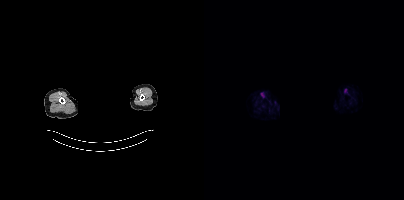
This slice has no annotated PSMA-avid lesion.
de-identification: facial region redacted | modality: PSMA PET/CT | tracer: 18F | view: axial | PET matrix: 200×200